Paired axial CT (left) and PSMA PET (right), 68Ga tracer. Slice 137 of 195. PET matrix 168×168, 4.1 mm in-plane voxel size.
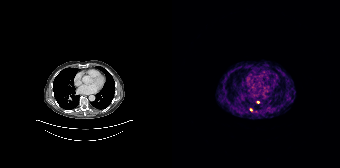
Coordinates are pixels of the whole 340×168 image, on the PET (right) panel. Small PSMA-avid foci (2 to 4 PET voxels across) near (center x, center y): (257, 101); (250, 109).